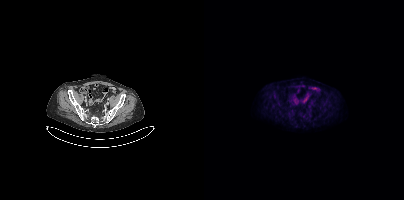
Left: CT. Right: PSMA PET, same axial level, 18F-PSMA tracer. Slice 82 of 381. No PSMA-avid tumor lesions on this slice.